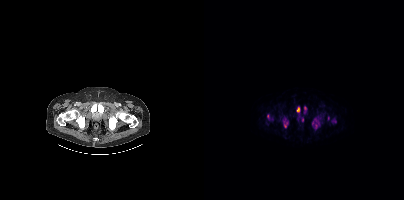
- Left: CT. Right: PSMA PET, same axial level, 18F-PSMA tracer
- slice 137 of 508
- PET matrix 200×200, 4.1 mm in-plane voxel size
Findings: Coordinates are pixels of the whole 404×200 image, on the PET (right) panel. (showing 9 of 10 foci) PSMA-avid tumor lesion bounding boxes (x1, y1, x2, y2): x1=331 y1=119 x2=336 y2=123 | x1=284 y1=121 x2=287 y2=127 | x1=296 y1=107 x2=299 y2=112 | x1=267 y1=114 x2=269 y2=119. Small PSMA-avid foci (2 to 4 PET voxels across) near (center x, center y): (302, 119) | (316, 125) | (305, 108) | (328, 118) | (312, 123).